Technique: Left: CT. Right: PSMA PET, same axial level, [18F]PSMA-1007 tracer. PET matrix 200×200, 4.1 mm in-plane voxel size.
Note: A rectangle over the head was blacked out to remove identifiable facial features.
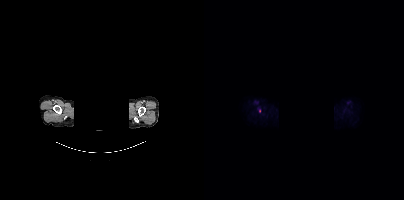
Findings: Coordinates are pixels of the whole 404×200 image, on the PET (right) panel. Small PSMA-avid focus (2 to 4 PET voxels across) near (center x, center y): (259, 111).